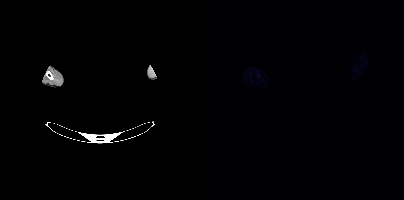
modality: PSMA PET/CT | tracer: 18F | view: axial | PET matrix: 200×200 | de-identification: privacy mask over head
No tumor lesions annotated on this slice.